Left: CT. Right: PSMA PET, same axial level, 18F-PSMA tracer. Acquired on Siemens Biograph mCT Flow 20.
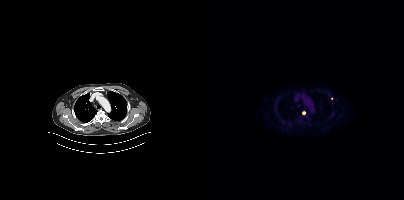
Coordinates are pixels of the whole 404×200 image, on the PET (right) panel. (showing 1 of 2 foci) Small PSMA-avid focus (2 to 4 PET voxels across) near (center x, center y): (303, 112).